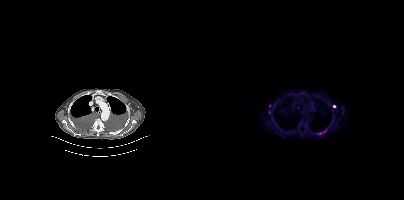
{"modality":"PSMA PET/CT","view":"axial","tracer":"18F-PSMA","image_size":[404,200],"boxes_on":"pet_panel","coord_format":"x0,y0,x1,y1","partial":true,"lesion_bboxes":[[316,128,327,134]],"small_foci_centers":[[334,106],[298,107],[269,112],[269,105],[342,112]]}